modality: PSMA PET/CT | tracer: [18F]PSMA-1007 | view: axial | PET matrix: 200×200
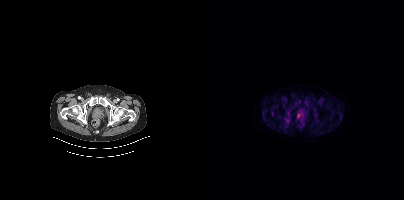
Coordinates are pixels of the whole 404×200 image, on the PET (right) panel. Small PSMA-avid focus (2 to 4 PET voxels across) near (center x, center y): (298, 115).